modality: PSMA PET/CT | tracer: 18F-PSMA | view: axial | PET matrix: 200×200
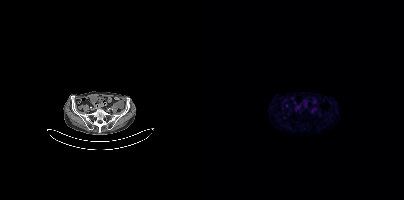
Negative for PSMA-avid disease on this slice.